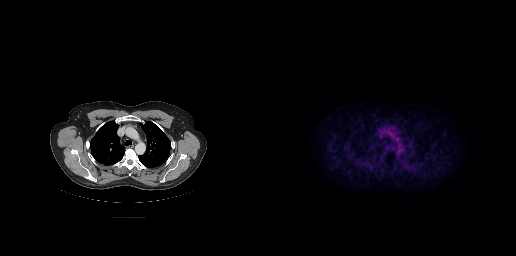
{"image_size":[516,256],"boxes_on":"pet_panel","coord_format":"x0,y0,x1,y1","psma_avid_lesions":false,"modality":"PSMA PET/CT","view":"axial","tracer":"18F-PSMA"}